modality: PSMA PET/CT | tracer: 18F | view: axial
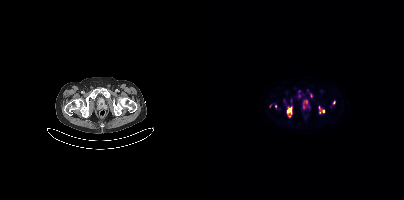
Coordinates are pixels of the whole 404×200 image, on the PET (right) panel. (showing 7 of 10 foci) PSMA-avid tumor lesion bounding boxes (x0,y0,x1,y1): [287,107,291,114], [319,107,324,111]. Small PSMA-avid foci (2 to 4 PET voxels across) near (center x, center y): (299, 96), (306, 102), (334, 102), (270, 105), (289, 116).